modality: PSMA PET/CT | tracer: [68Ga]Ga-PSMA-11 | view: axial | PET matrix: 168×168
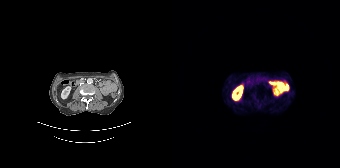
No PSMA-avid tumor lesions on this slice.